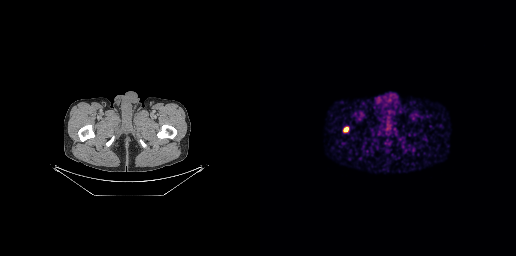
Coordinates are pixels of the whole 516×256 image, on the PET (right) panel. Small PSMA-avid focus (2 to 4 PET voxels across) near (center x, center y): (345, 129).